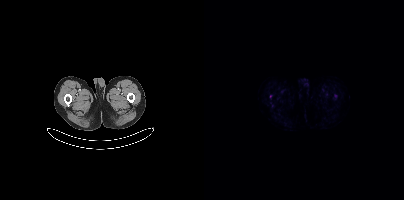
Only PSMA-avid lesion pieces thinner than 2 PET voxels on this slice (not listed).